modality: PSMA PET/CT | tracer: 18F | view: axial
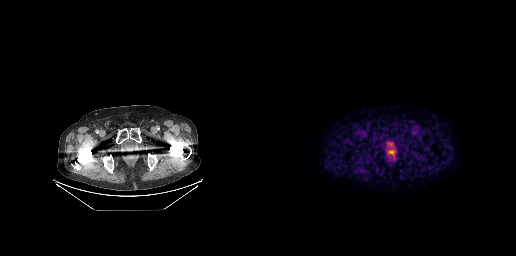
Coordinates are pixels of the whole 516×256 image, on the PET (right) panel. PSMA-avid tumor lesion bounding box (x1, y1, x2, y2): x1=388 y1=150 x2=394 y2=154.